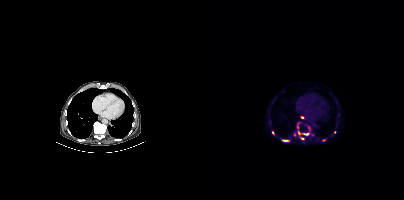
{"modality":"PSMA PET/CT","view":"axial","tracer":"18F-PSMA","image_size":[404,200],"boxes_on":"pet_panel","coord_format":"x0,y0,x1,y1","partial":true,"lesion_bboxes":[[296,123,298,128],[303,133,308,134],[283,140,287,141]],"small_foci_centers":[[299,132],[294,134],[323,140],[302,138],[302,117],[272,132]]}